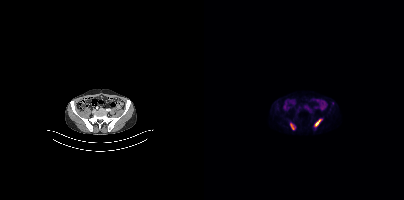
Technique: Paired axial CT (left) and PSMA PET (right), 18F tracer.
Findings: Coordinates are pixels of the whole 404×200 image, on the PET (right) panel. PSMA-avid tumor lesion bounding boxes (x0,y0,x1,y1): [290,123,295,129]; [315,119,321,126].